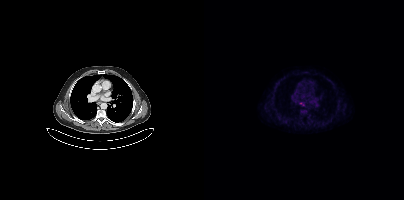
Coordinates are pixels of the whole 404×200 image, on the PET (right) panel. PSMA-avid tumor lesion bounding box (x0,y0,x1,y1): [300,102,304,105].